modality: PSMA PET/CT | tracer: 18F-PSMA | view: axial | PET matrix: 256×256
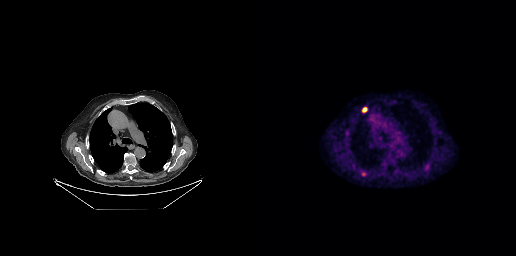
Coordinates are pixels of the whole 516×256 image, on the PET (right) panel. PSMA-avid tumor lesion bounding box (x0,y0,x1,y1): [362,107,366,112]. Small PSMA-avid focus (2 to 4 PET voxels across) near (center x, center y): (363, 174).